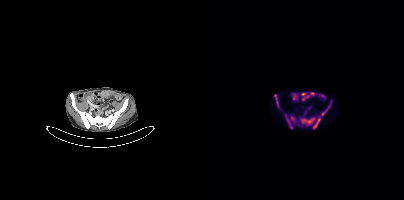
Coordinates are pixels of the whole 404×200 image, on the PET (right) panel. PSMA-avid tumor lesion bounding boxes (x1, y1, x2, y2): x1=300 y1=117 x2=315 y2=124 / x1=285 y1=115 x2=295 y2=128 / x1=322 y1=100 x2=331 y2=114 / x1=313 y1=118 x2=320 y2=128 / x1=274 y1=94 x2=278 y2=107.